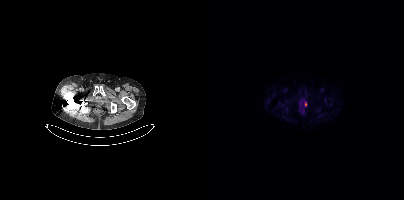
modality: PSMA PET/CT | tracer: [18F]PSMA-1007 | view: axial
Coordinates are pixels of the whole 404×200 image, on the PET (right) panel. PSMA-avid tumor lesion bounding box (x0,y0,x1,y1): [304,102,306,106].